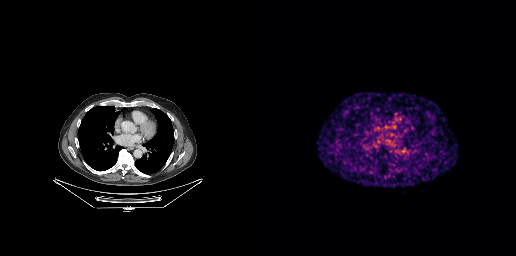
{"modality":"PSMA PET/CT","view":"axial","tracer":"[68Ga]Ga-PSMA-11","image_size":[516,256],"boxes_on":"pet_panel","coord_format":"x0,y0,x1,y1","partial":true,"lesion_bboxes":[]}